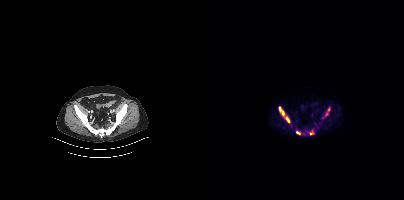
- Two-panel axial: CT | PSMA PET, 18F-PSMA tracer
- slice position z = -216 mm
Findings: Coordinates are pixels of the whole 404×200 image, on the PET (right) panel. PSMA-avid tumor lesion bounding boxes (x1, y1, x2, y2): x1=279 y1=107 x2=284 y2=115 | x1=325 y1=107 x2=329 y2=115 | x1=285 y1=116 x2=289 y2=122. Small PSMA-avid foci (2 to 4 PET voxels across) near (center x, center y): (311, 132) | (297, 132).